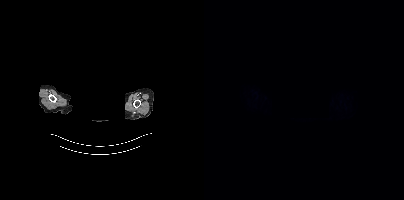
Findings: No tumor lesions annotated on this slice.
Technique: Paired axial CT (left) and PSMA PET (right), 18F-PSMA tracer. slice 357 of 395. PET matrix 200×200, 4.1 mm in-plane voxel size.
Note: The face region was removed for patient privacy by blanking a rectangle over the head.